Technique: Paired axial CT (left) and PSMA PET (right), 18F-PSMA tracer.
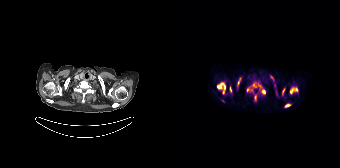
Findings: Coordinates are pixels of the whole 340×168 image, on the PET (right) panel. (showing 9 of 12 foci) PSMA-avid tumor lesion bounding boxes (x1, y1, x2, y2): x1=217 y1=82 x2=225 y2=94 | x1=290 y1=87 x2=298 y2=94 | x1=247 y1=82 x2=256 y2=91 | x1=258 y1=83 x2=265 y2=94 | x1=284 y1=103 x2=291 y2=107 | x1=282 y1=88 x2=285 y2=95 | x1=237 y1=77 x2=241 y2=85 | x1=254 y1=95 x2=256 y2=100 | x1=230 y1=86 x2=231 y2=92.